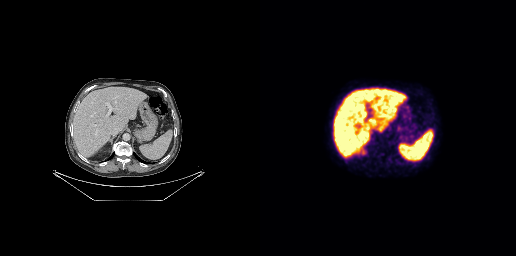
- Left: CT. Right: PSMA PET, same axial level, [18F]PSMA-1007 tracer
Findings: This slice has no annotated PSMA-avid lesion.